Technique: Two-panel axial: CT | PSMA PET, 18F tracer. acquired on Siemens Biograph 64-4R TruePoint.
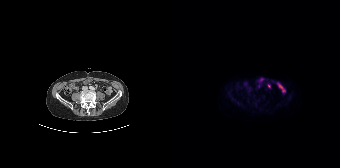
Findings: No PSMA-avid tumor lesions on this slice.